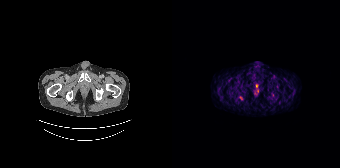
{"modality":"PSMA PET/CT","view":"axial","tracer":"68Ga","image_size":[340,168],"boxes_on":"pet_panel","coord_format":"x0,y0,x1,y1","partial":true,"lesion_bboxes":[]}